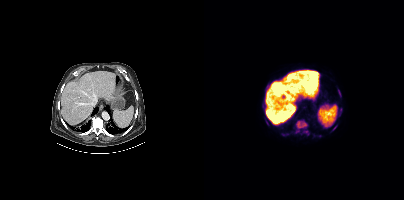
{"modality":"PSMA PET/CT","view":"axial","tracer":"18F-PSMA","image_size":[404,200],"boxes_on":"pet_panel","coord_format":"x0,y0,x1,y1","partial":true,"lesion_bboxes":[[295,120,307,133],[303,130,308,134],[338,89,340,93]],"small_foci_centers":[[335,126],[283,134],[319,135]]}